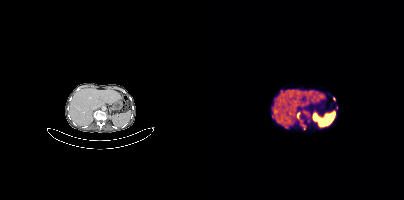
Coordinates are pixels of the whole 404×200 image, on the PET (right) panel. (showing 5 of 7 foci) PSMA-avid tumor lesion bounding boxes (x1, y1, x2, y2): x1=297 y1=113 x2=300 y2=119 | x1=302 y1=125 x2=306 y2=129 | x1=272 y1=106 x2=273 y2=110. Small PSMA-avid foci (2 to 4 PET voxels across) near (center x, center y): (334, 98) | (336, 107). Paired axial CT (left) and PSMA PET (right), 68Ga tracer. Slice position z = -805 mm.